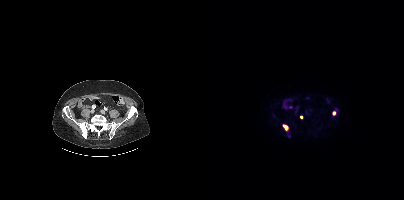
- Two-panel axial: CT | PSMA PET, 18F-PSMA tracer
- slice position z = -1350 mm
Findings: Coordinates are pixels of the whole 404×200 image, on the PET (right) panel. PSMA-avid tumor lesion bounding box (x1, y1, x2, y2): x1=283 y1=124 x2=288 y2=130. Small PSMA-avid foci (2 to 4 PET voxels across) near (center x, center y): (334, 113) / (301, 117).